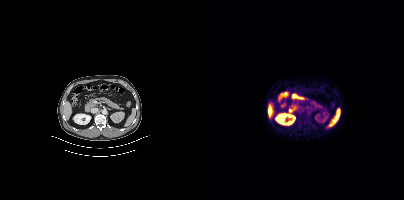
modality: PSMA PET/CT | tracer: 18F-PSMA | view: axial
Negative for PSMA-avid disease on this slice.